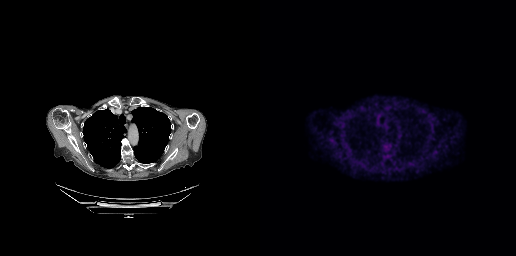
Findings: Negative for PSMA-avid disease on this slice.
Technique: Left: CT. Right: PSMA PET, same axial level, 18F tracer. acquired on GE Discovery 690.